Left: CT. Right: PSMA PET, same axial level, 18F tracer. Acquired on Siemens Biograph mCT Flow 20. Slice position z = -1499 mm. PET matrix 200×200, 4.1 mm in-plane voxel size.
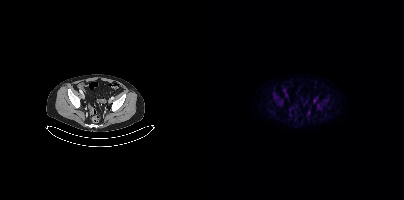
No PSMA-avid tumor lesions on this slice.